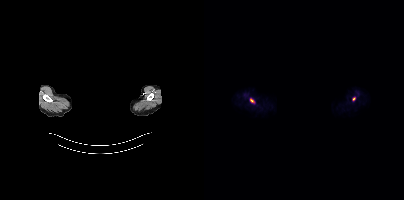
Technique: Paired axial CT (left) and PSMA PET (right), [18F]PSMA-1007 tracer. PET matrix 200×200, 4.1 mm in-plane voxel size.
Note: A rectangular block over the head has been blanked out for de-identification.
Findings: Coordinates are pixels of the whole 404×200 image, on the PET (right) panel. Small PSMA-avid foci (2 to 4 PET voxels across) near (center x, center y): (251, 100); (354, 99).